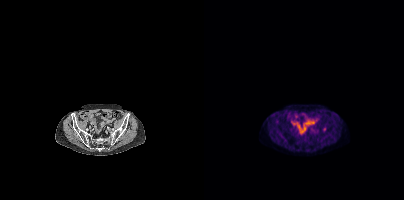
- Paired axial CT (left) and PSMA PET (right), 18F tracer
Findings: Coordinates are pixels of the whole 404×200 image, on the PET (right) panel. Small PSMA-avid focus (2 to 4 PET voxels across) near (center x, center y): (324, 128).